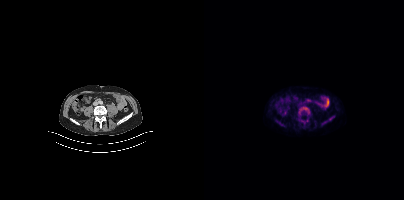
Coordinates are pixels of the whole 404×200 image, on the PET (right) panel. (showing 1 of 2 foci) Small PSMA-avid focus (2 to 4 PET voxels across) near (center x, center y): (323, 123). Left: CT. Right: PSMA PET, same axial level, [18F]PSMA-1007 tracer. Acquired on Siemens Biograph mCT Flow 20. Slice 139 of 413. PET matrix 200×200, 4.1 mm in-plane voxel size.